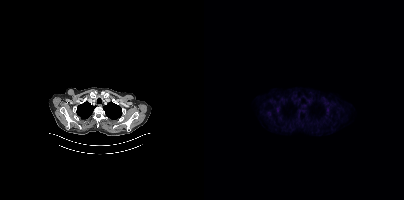
No tumor lesions annotated on this slice.